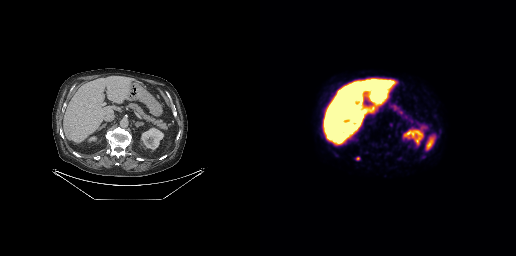
Paired axial CT (left) and PSMA PET (right), [18F]PSMA-1007 tracer. Slice position z = -455 mm. Coordinates are pixels of the whole 516×256 image, on the PET (right) panel. Small PSMA-avid focus (2 to 4 PET voxels across) near (center x, center y): (357, 158).